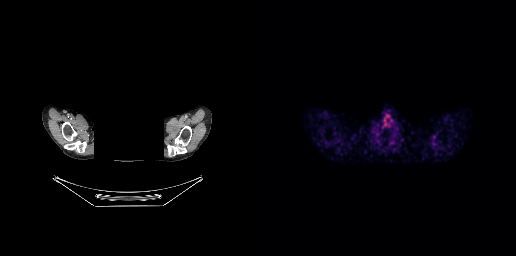
Paired axial CT (left) and PSMA PET (right), 68Ga-PSMA tracer. Acquired on GE Discovery 690. PET matrix 256×256, 2.7 mm in-plane voxel size. The face region was removed for patient privacy by blanking a rectangle over the head. No PSMA-avid tumor lesions on this slice.